Two-panel axial: CT | PSMA PET, 18F tracer. Acquired on Siemens Biograph 64-4R TruePoint. Slice 72 of 165.
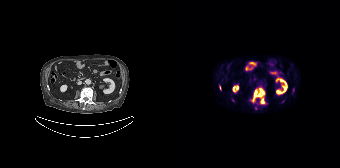
Coordinates are pixels of the whole 340×168 image, on the PET (right) panel. PSMA-avid tumor lesion bounding box (x0, y0)-(x1, y1): (251, 88)-(264, 103). Small PSMA-avid foci (2 to 4 PET voxels across) near (center x, center y): (220, 87); (233, 100); (282, 101).